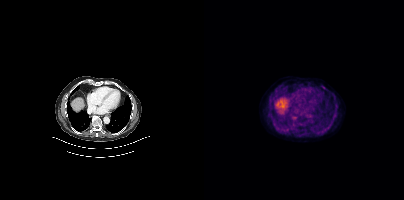
{"modality":"PSMA PET/CT","view":"axial","tracer":"18F-PSMA","image_size":[404,200],"boxes_on":"pet_panel","coord_format":"x0,y0,x1,y1","psma_avid_lesions":false}